Two-panel axial: CT | PSMA PET, 18F tracer. Acquired on GE Discovery 690.
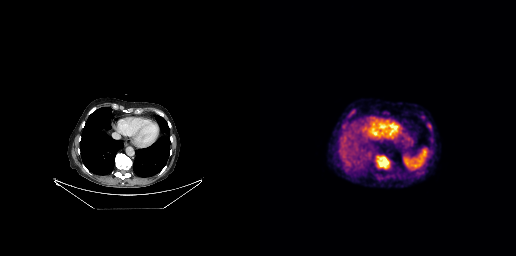
Coordinates are pixels of the whole 516×256 image, on the PET (right) panel. PSMA-avid tumor lesion bounding boxes:
| # | x0 | y0 | x1 | y1 |
|---|---|---|---|---|
| 1 | 377 | 156 | 389 | 168 |
| 2 | 427 | 123 | 431 | 130 |
| 3 | 348 | 112 | 352 | 116 |